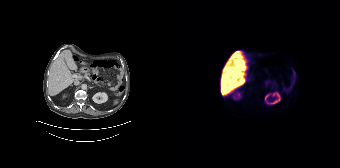
modality: PSMA PET/CT | tracer: 18F | view: axial
Negative for PSMA-avid disease on this slice.